modality: PSMA PET/CT | tracer: 18F | view: axial | PET matrix: 200×200
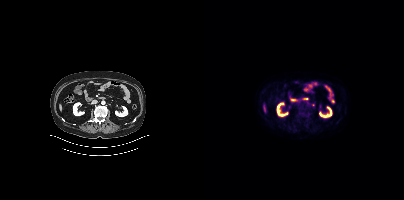
Coordinates are pixels of the whole 404×200 image, on the PET (right) panel. Small PSMA-avid focus (2 to 4 PET voxels across) near (center x, center y): (313, 104).